Technique: Two-panel axial: CT | PSMA PET, [18F]PSMA-1007 tracer. acquired on Siemens Biograph mCT Flow 20.
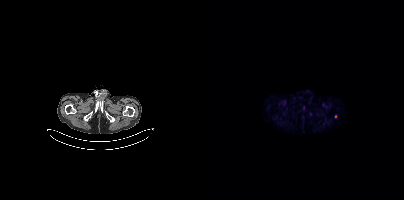
Findings: Coordinates are pixels of the whole 404×200 image, on the PET (right) panel. Small PSMA-avid focus (2 to 4 PET voxels across) near (center x, center y): (335, 116).